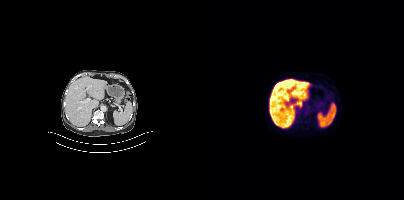
Paired axial CT (left) and PSMA PET (right), [18F]PSMA-1007 tracer. Slice 227 of 411. No tumor lesions annotated on this slice.